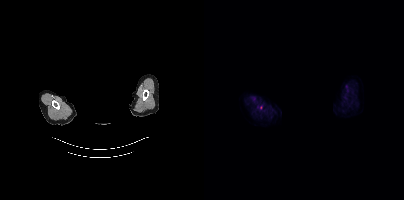
Technique: Paired axial CT (left) and PSMA PET (right), 18F tracer. PET matrix 200×200, 4.1 mm in-plane voxel size.
Note: Face de-identified by blanking a block of the head.
Findings: Negative for PSMA-avid disease on this slice.